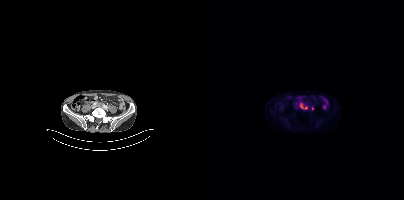
{"modality":"PSMA PET/CT","view":"axial","tracer":"[18F]PSMA-1007","image_size":[404,200],"boxes_on":"pet_panel","coord_format":"x0,y0,x1,y1","lesion_bboxes":[[299,102,307,109]],"small_foci_centers":[[312,108]]}